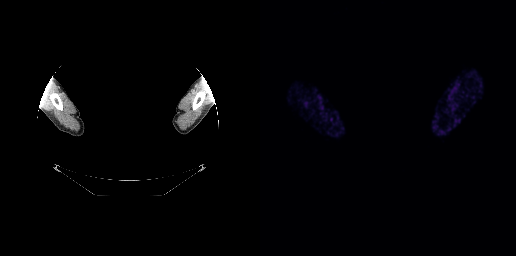
Left: CT. Right: PSMA PET, same axial level, 68Ga-PSMA tracer. Slice position z = -212 mm. PET matrix 256×256, 2.7 mm in-plane voxel size. Privacy masking over the head, with the pixels inside a rectangle set to black. No PSMA-avid tumor lesions on this slice.